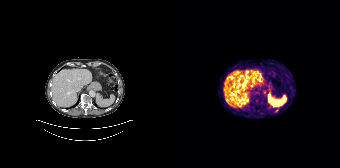
No tumor lesions annotated on this slice. Left: CT. Right: PSMA PET, same axial level, [68Ga]Ga-PSMA-11 tracer. Slice position z = -972 mm.